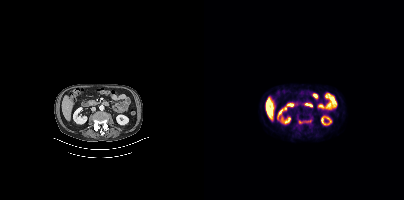
Technique: Left: CT. Right: PSMA PET, same axial level, [18F]PSMA-1007 tracer.
Findings: Coordinates are pixels of the whole 404×200 image, on the PET (right) panel. PSMA-avid tumor lesion bounding box (x1, y1, x2, y2): x1=299 y1=120 x2=310 y2=123.